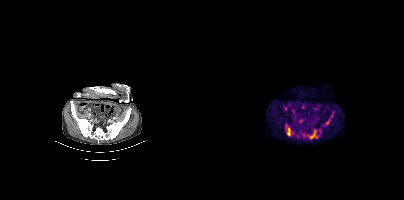
{"modality":"PSMA PET/CT","view":"axial","tracer":"18F-PSMA","image_size":[404,200],"boxes_on":"pet_panel","coord_format":"x0,y0,x1,y1","lesion_bboxes":[[305,129,318,139],[287,127,293,136],[326,111,333,124]],"small_foci_centers":[[297,136],[319,130]]}